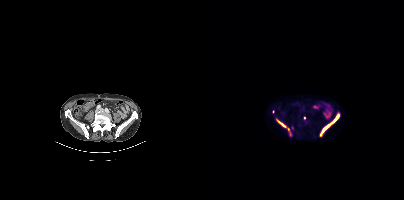
Left: CT. Right: PSMA PET, same axial level, 18F tracer. Coordinates are pixels of the whole 404×200 image, on the PET (right) panel. (showing 5 of 6 foci) PSMA-avid tumor lesion bounding boxes (x1, y1, x2, y2): x1=320 y1=114 x2=339 y2=135 / x1=277 y1=120 x2=286 y2=127. Small PSMA-avid foci (2 to 4 PET voxels across) near (center x, center y): (288, 129) / (289, 133) / (304, 117).